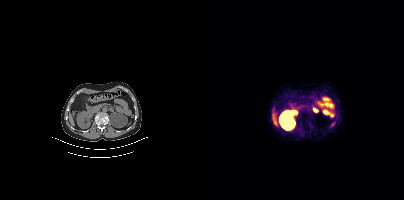
- Two-panel axial: CT | PSMA PET, 68Ga-PSMA tracer
- acquired on Siemens Biograph mCT Flow 20
- PET matrix 200×200, 4.1 mm in-plane voxel size
Findings: No PSMA-avid tumor lesions on this slice.